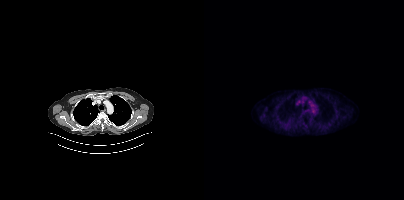
modality: PSMA PET/CT | tracer: 18F | view: axial | PET matrix: 200×200
No PSMA-avid tumor lesions on this slice.